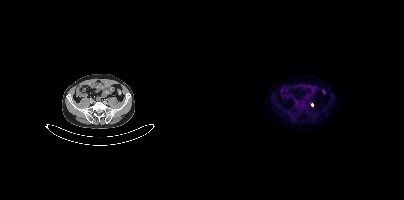
Two-panel axial: CT | PSMA PET, 18F-PSMA tracer. Slice position z = -1552 mm. PET matrix 200×200, 4.1 mm in-plane voxel size. Coordinates are pixels of the whole 404×200 image, on the PET (right) panel. Small PSMA-avid focus (2 to 4 PET voxels across) near (center x, center y): (312, 104).